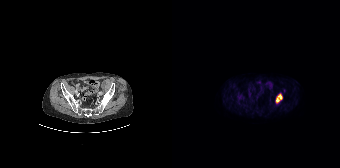
{"modality":"PSMA PET/CT","view":"axial","tracer":"[18F]PSMA-1007","image_size":[340,168],"boxes_on":"pet_panel","coord_format":"x0,y0,x1,y1","lesion_bboxes":[[275,93,282,103]]}